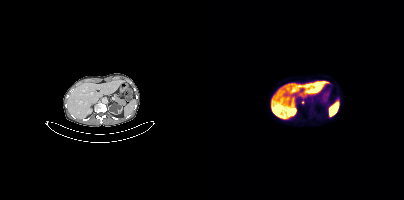
Paired axial CT (left) and PSMA PET (right), [18F]PSMA-1007 tracer. Only PSMA-avid lesion pieces thinner than 2 PET voxels on this slice (not listed).